Technique: Left: CT. Right: PSMA PET, same axial level, 18F tracer. acquired on Siemens Biograph mCT Flow 20. slice 257 of 450.
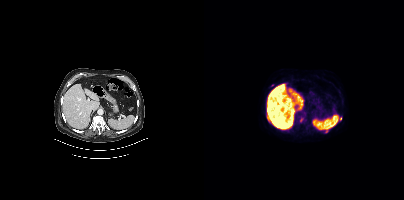
Findings: Coordinates are pixels of the whole 404×200 image, on the PET (right) panel. (showing 2 of 4 foci) Small PSMA-avid foci (2 to 4 PET voxels across) near (center x, center y): (326, 131); (340, 118).